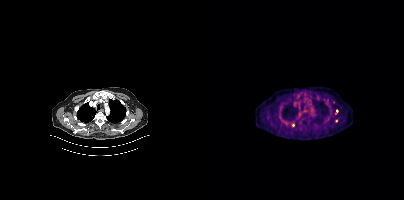
{"modality":"PSMA PET/CT","view":"axial","tracer":"18F","image_size":[404,200],"boxes_on":"pet_panel","coord_format":"x0,y0,x1,y1","lesion_bboxes":[],"small_foci_centers":[[335,113],[336,120],[336,110],[293,124]]}